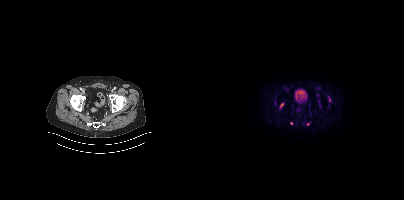
{"modality":"PSMA PET/CT","view":"axial","tracer":"[18F]PSMA-1007","image_size":[404,200],"boxes_on":"pet_panel","coord_format":"x0,y0,x1,y1","partial":true,"lesion_bboxes":[[280,103,283,107]],"small_foci_centers":[[307,124]]}